Paired axial CT (left) and PSMA PET (right), 18F tracer. Acquired on Siemens Biograph mCT Flow 20. PET matrix 200×200, 4.1 mm in-plane voxel size.
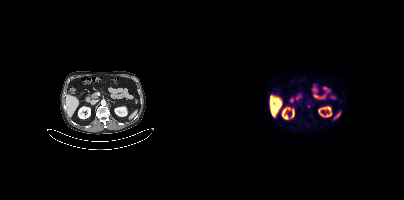
Coordinates are pixels of the whole 404×200 image, on the PET (right) panel. Small PSMA-avid focus (2 to 4 PET voxels across) near (center x, center y): (308, 106).